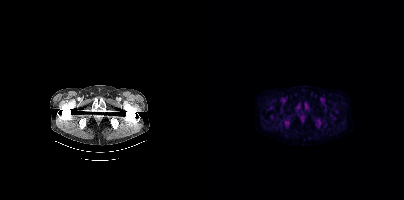
{"modality":"PSMA PET/CT","view":"axial","tracer":"[18F]PSMA-1007","image_size":[404,200],"boxes_on":"pet_panel","coord_format":"x0,y0,x1,y1","psma_avid_lesions":false}